modality: PSMA PET/CT | tracer: 18F | view: axial
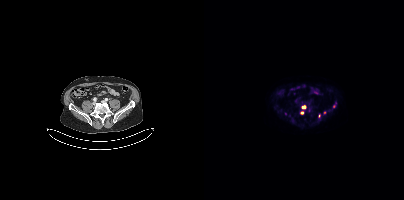
Coordinates are pixels of the whole 404×200 image, on the PET (right) panel. (showing 8 of 10 foci) PSMA-avid tumor lesion bounding box (x1, y1, x2, y2): x1=301 y1=105 x2=306 y2=108. Small PSMA-avid foci (2 to 4 PET voxels across) near (center x, center y): (292, 120); (296, 100); (301, 112); (335, 104); (324, 112); (285, 113); (319, 118).